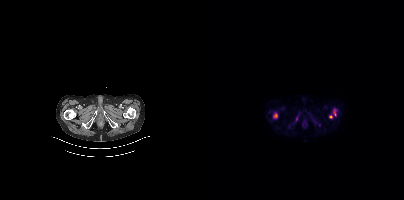
Technique: Two-panel axial: CT | PSMA PET, [18F]PSMA-1007 tracer. acquired on Siemens Biograph mCT Flow 20. slice 52 of 415.
Findings: Coordinates are pixels of the whole 404×200 image, on the PET (right) panel. PSMA-avid tumor lesion bounding boxes (x0, y0)-(x1, y1): (273, 112)-(277, 118); (333, 109)-(336, 115); (295, 115)-(298, 121). Small PSMA-avid foci (2 to 4 PET voxels across) near (center x, center y): (330, 116); (319, 125).